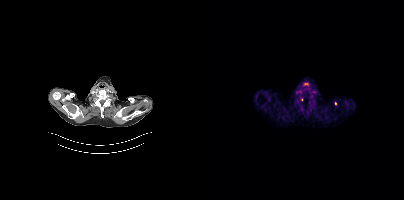
Coordinates are pixels of the whole 404×200 image, on the PET (right) panel. (showing 1 of 2 foci) Small PSMA-avid focus (2 to 4 PET voxels across) near (center x, center y): (335, 103). Left: CT. Right: PSMA PET, same axial level, 18F tracer. Acquired on Siemens Biograph mCT Flow 20.